redaction: head region blacked out before release | modality: PSMA PET/CT | tracer: 18F-PSMA | view: axial | PET matrix: 200×200
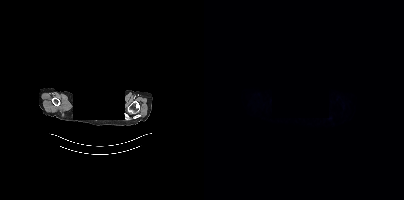
No PSMA-avid tumor lesions on this slice.